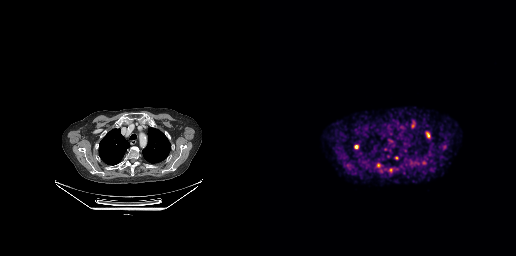
Paired axial CT (left) and PSMA PET (right), 68Ga tracer. Slice 211 of 263. PET matrix 256×256, 2.7 mm in-plane voxel size. Coordinates are pixels of the whole 516×256 image, on the PET (right) panel. PSMA-avid tumor lesion bounding boxes (x1, y1, x2, y2): x1=426 y1=132 x2=430 y2=137 / x1=354 y1=145 x2=358 y2=148 / x1=376 y1=163 x2=379 y2=167 / x1=412 y1=120 x2=415 y2=124. Small PSMA-avid foci (2 to 4 PET voxels across) near (center x, center y): (396, 157) / (390, 170) / (444, 146).